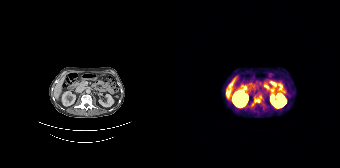
- Paired axial CT (left) and PSMA PET (right), 68Ga tracer
- acquired on Siemens Biograph 64-4R TruePoint
- slice position z = -578 mm
- PET matrix 168×168, 4.1 mm in-plane voxel size
Findings: Coordinates are pixels of the whole 340×168 image, on the PET (right) panel. PSMA-avid tumor lesion bounding box (x0,y0,x1,y1): [254,96,261,102].